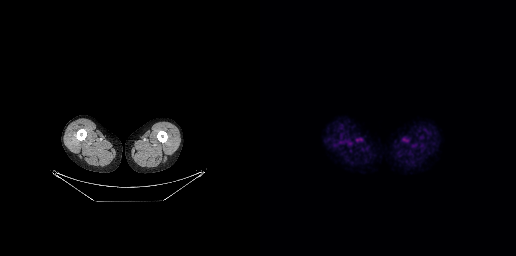
{"modality":"PSMA PET/CT","view":"axial","tracer":"18F-PSMA","image_size":[516,256],"boxes_on":"pet_panel","coord_format":"x0,y0,x1,y1","psma_avid_lesions":false}